modality: PSMA PET/CT | tracer: 18F | view: axial
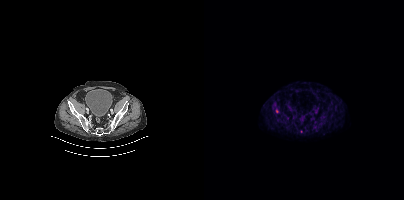
Only PSMA-avid lesion pieces thinner than 2 PET voxels on this slice (not listed).